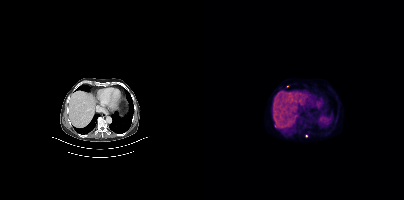
{"modality":"PSMA PET/CT","view":"axial","tracer":"18F","image_size":[404,200],"boxes_on":"pet_panel","coord_format":"x0,y0,x1,y1","lesion_bboxes":[],"small_foci_centers":[[306,136],[287,86]]}